Technique: Two-panel axial: CT | PSMA PET, 18F tracer. acquired on Siemens Biograph mCT Flow 20.
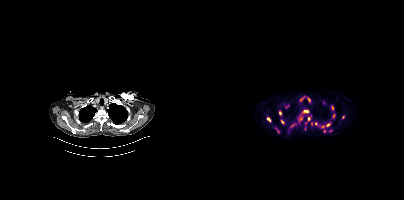
Findings: Coordinates are pixels of the whole 404×200 image, on the PET (right) panel. (showing 15 of 18 foci) PSMA-avid tumor lesion bounding boxes (x0, y0)-(x1, y1): (266, 117)-(271, 122) | (302, 110)-(308, 112) | (290, 123)-(296, 127) | (280, 119)-(284, 124) | (279, 111)-(281, 115) | (326, 123)-(330, 126) | (275, 127)-(279, 133) | (298, 116)-(299, 123) | (285, 105)-(289, 108). Small PSMA-avid foci (2 to 4 PET voxels across) near (center x, center y): (309, 118) | (332, 107) | (333, 115) | (343, 116) | (322, 126) | (324, 131).